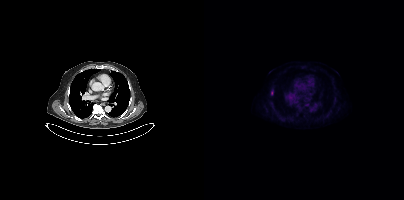
Coordinates are pixels of the whole 404×200 image, on the PET (right) panel. Small PSMA-avid focus (2 to 4 PET voxels across) near (center x, center y): (272, 92).